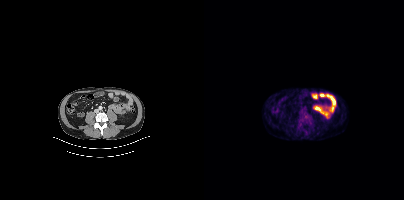
- Paired axial CT (left) and PSMA PET (right), [18F]PSMA-1007 tracer
Findings: Coordinates are pixels of the whole 404×200 image, on the PET (right) panel. PSMA-avid tumor lesion bounding box (x1, y1, x2, y2): x1=299 y1=112 x2=310 y2=124.